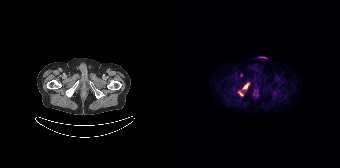
modality: PSMA PET/CT | tracer: 68Ga | view: axial | PET matrix: 168×168
Coordinates are pixels of the whole 340×168 image, on the PET (right) panel. PSMA-avid tumor lesion bounding boxes (x1, y1, x2, y2): x1=243 y1=83 x2=249 y2=89 / x1=238 y1=91 x2=243 y2=95.